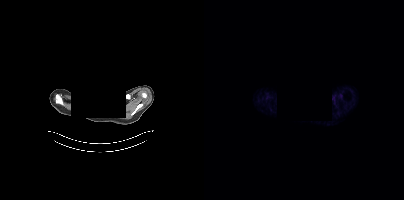
- head region blanked for anonymization (face removed)
- Left: CT. Right: PSMA PET, same axial level, 68Ga tracer
- PET matrix 200×200, 4.1 mm in-plane voxel size
Findings: This slice has no annotated PSMA-avid lesion.